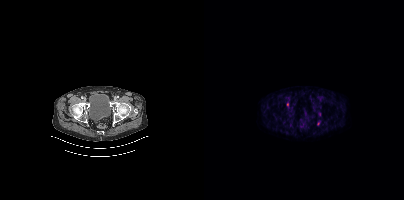
Technique: Paired axial CT (left) and PSMA PET (right), [18F]PSMA-1007 tracer. acquired on Siemens Biograph mCT Flow 20. slice 53 of 427.
Findings: Coordinates are pixels of the whole 404×200 image, on the PET (right) panel. Small PSMA-avid foci (2 to 4 PET voxels across) near (center x, center y): (287, 104) / (318, 123).